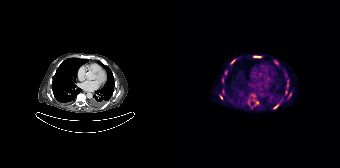
Left: CT. Right: PSMA PET, same axial level, 68Ga-PSMA tracer. Slice position z = -844 mm. PET matrix 168×168, 4.1 mm in-plane voxel size. Coordinates are pixels of the whole 340×168 image, on the PET (right) panel. (showing 8 of 15 foci) PSMA-avid tumor lesion bounding boxes (x0,y0,x1,y1): [274,60,278,64], [254,56,260,57], [255,101,258,105], [273,104,278,108], [220,95,222,99]. Small PSMA-avid foci (2 to 4 PET voxels across) near (center x, center y): (232, 61), (253, 95), (290, 94).